Technique: Paired axial CT (left) and PSMA PET (right), 68Ga-PSMA tracer. slice position z = -974 mm.
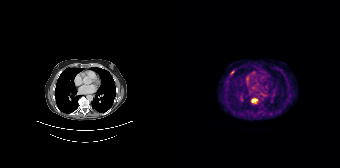
Findings: Coordinates are pixels of the whole 340×168 image, on the PET (right) panel. PSMA-avid tumor lesion bounding box (x0,y0,x1,y1): [252,99,256,101]. Small PSMA-avid focus (2 to 4 PET voxels across) near (center x, center y): (232, 72).